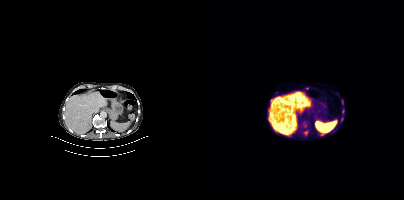
Coordinates are pixels of the whole 404×200 image, on the PET (right) panel. (showing 3 of 4 foci) Small PSMA-avid foci (2 to 4 PET voxels across) near (center x, center y): (342, 101); (343, 111); (306, 132). Paired axial CT (left) and PSMA PET (right), 18F tracer. Slice position z = -520 mm.